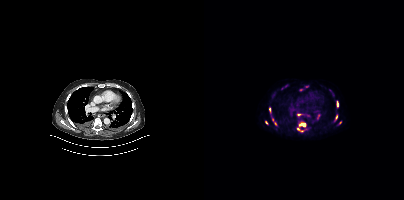
modality: PSMA PET/CT | tracer: [18F]PSMA-1007 | view: axial
Coordinates are pixels of the whole 404×200 image, on the PET (right) panel. (showing 8 of 9 foci) PSMA-avid tumor lesion bounding boxes (x1, y1, x2, y2): x1=297 y1=121 x2=306 y2=132 | x1=336 y1=101 x2=338 y2=107 | x1=335 y1=115 x2=337 y2=120 | x1=297 y1=114 x2=301 y2=115. Small PSMA-avid foci (2 to 4 PET voxels across) near (center x, center y): (266, 122) | (275, 123) | (269, 109) | (340, 122).